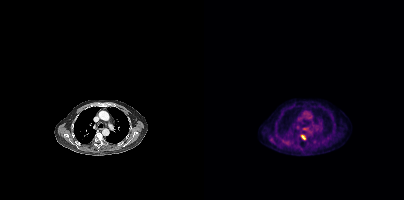
modality: PSMA PET/CT | tracer: [18F]PSMA-1007 | view: axial
Coordinates are pixels of the whole 404×200 image, on the PET (right) panel. PSMA-avid tumor lesion bounding box (x0,y0,x1,y1): [301,135,305,139].